- Paired axial CT (left) and PSMA PET (right), [18F]PSMA-1007 tracer
- acquired on GE Discovery 690
- slice position z = -489 mm
- PET matrix 256×256, 2.7 mm in-plane voxel size
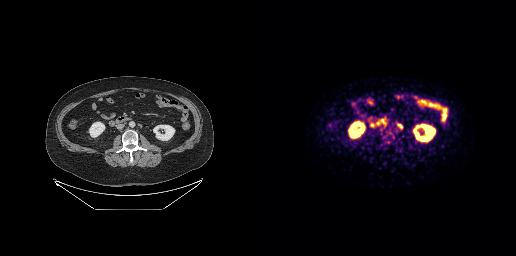
Findings: Coordinates are pixels of the whole 516×256 image, on the PET (right) panel. Small PSMA-avid focus (2 to 4 PET voxels across) near (center x, center y): (384, 121).